Two-panel axial: CT | PSMA PET, 18F tracer. Acquired on Siemens Biograph mCT Flow 20.
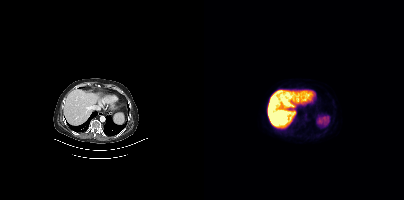
No tumor lesions annotated on this slice.